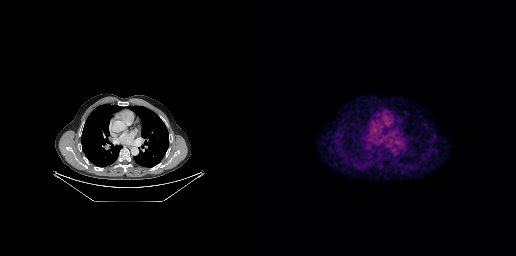
Left: CT. Right: PSMA PET, same axial level, 18F-PSMA tracer. Acquired on GE Discovery 690. Slice 189 of 263. PET matrix 256×256, 2.7 mm in-plane voxel size. No PSMA-avid tumor lesions on this slice.